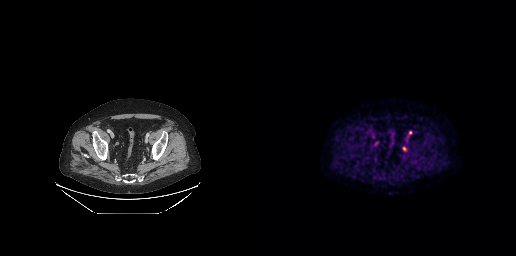
Coordinates are pixels of the whole 516×256 image, on the PET (right) panel. (showing 2 of 3 foci) Small PSMA-avid foci (2 to 4 PET voxels across) near (center x, center y): (410, 132) | (404, 148). Paired axial CT (left) and PSMA PET (right), [18F]PSMA-1007 tracer.